Technique: Left: CT. Right: PSMA PET, same axial level, 18F-PSMA tracer. slice position z = -1296 mm.
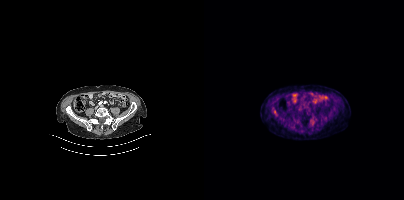
Findings: Coordinates are pixels of the whole 404×200 image, on the PET (right) panel. Small PSMA-avid focus (2 to 4 PET voxels across) near (center x, center y): (274, 111).